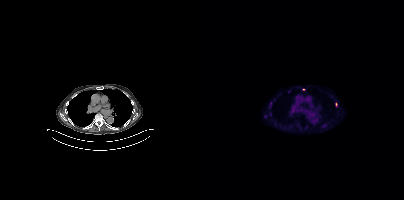
{"modality":"PSMA PET/CT","view":"axial","tracer":"18F","image_size":[404,200],"boxes_on":"pet_panel","coord_format":"x0,y0,x1,y1","partial":true,"lesion_bboxes":[[335,102,337,106]],"small_foci_centers":[[303,89]]}